modality: PSMA PET/CT | tracer: 18F | view: axial
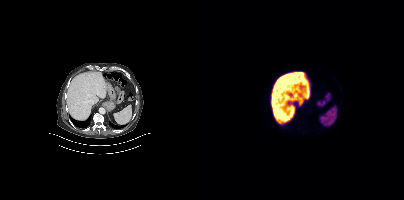
This slice has no annotated PSMA-avid lesion.